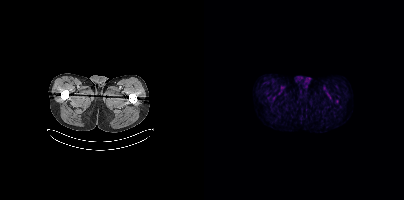
Findings: No tumor lesions annotated on this slice.
Technique: Two-panel axial: CT | PSMA PET, [18F]PSMA-1007 tracer. acquired on Siemens Biograph mCT Flow 20.